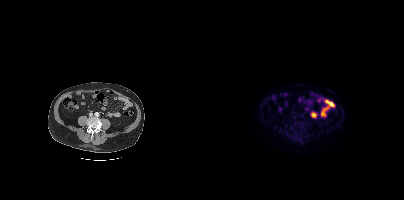
This slice has no annotated PSMA-avid lesion. Two-panel axial: CT | PSMA PET, [18F]PSMA-1007 tracer. Acquired on Siemens Biograph mCT Flow 20. PET matrix 200×200, 4.1 mm in-plane voxel size.